modality: PSMA PET/CT | tracer: [18F]PSMA-1007 | view: axial | PET matrix: 200×200
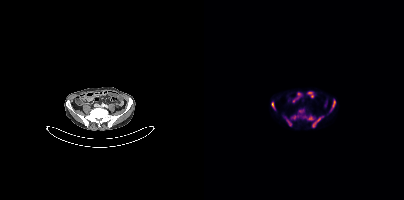
Coordinates are pixels of the whole 404×200 image, on the PET (right) panel. PSMA-avid tumor lesion bounding boxes (x0,y0,x1,y1): [330,99,335,111]; [312,117,322,127]; [303,116,313,120]; [285,117,292,126]; [291,115,298,119]; [271,102,275,109]; [299,109,303,112].